modality: PSMA PET/CT | tracer: 18F | view: axial
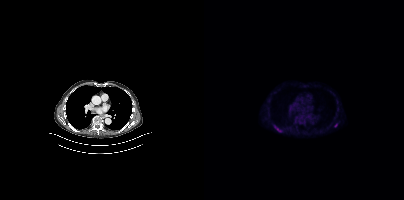
Coordinates are pixels of the whole 404×200 image, on the PET (right) panel. PSMA-avid tumor lesion bounding box (x0, y0)-(x1, y1): (275, 126)-(281, 131). Small PSMA-avid focus (2 to 4 PET voxels across) near (center x, center y): (335, 125).